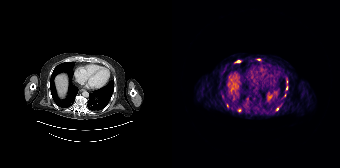
Coordinates are pixels of the whole 340×168 image, on the PET (right) panel. Small PSMA-avid foci (2 to 4 PET voxels across) near (center x, center y): (286, 88), (238, 61), (258, 59), (239, 110).